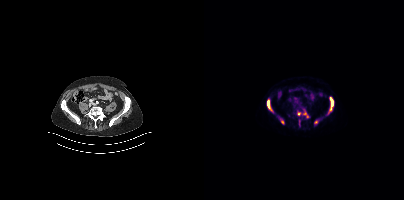
Technique: Paired axial CT (left) and PSMA PET (right), 18F tracer. slice position z = -1344 mm.
Findings: Coordinates are pixels of the whole 404×200 image, on the PET (right) panel. (showing 5 of 7 foci) PSMA-avid tumor lesion bounding boxes (x0, y0)-(x1, y1): (330, 97)-(333, 110) | (267, 99)-(272, 111). Small PSMA-avid foci (2 to 4 PET voxels across) near (center x, center y): (298, 113) | (282, 122) | (315, 121).